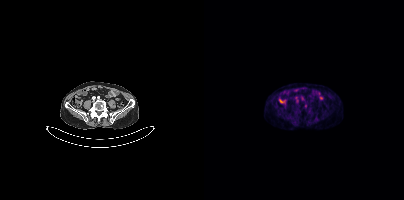
Paired axial CT (left) and PSMA PET (right), [18F]PSMA-1007 tracer. Acquired on Siemens Biograph mCT Flow 20. PET matrix 200×200, 4.1 mm in-plane voxel size. Coordinates are pixels of the whole 404×200 image, on the PET (right) panel. Small PSMA-avid focus (2 to 4 PET voxels across) near (center x, center y): (305, 106).